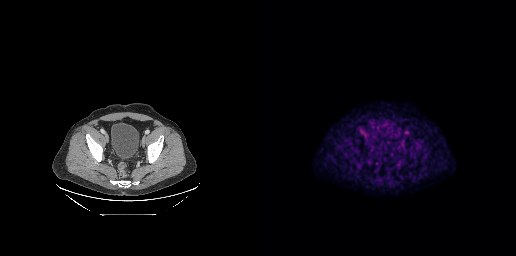
Negative for PSMA-avid disease on this slice.